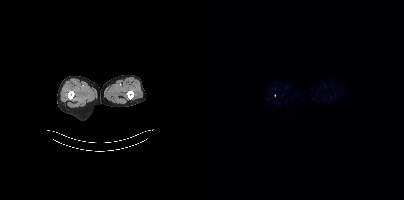
Only PSMA-avid lesion pieces thinner than 2 PET voxels on this slice (not listed).